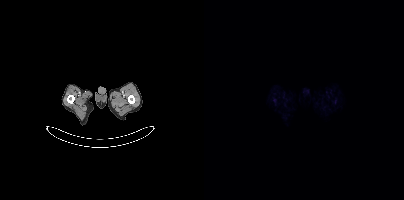
No PSMA-avid tumor lesions on this slice.